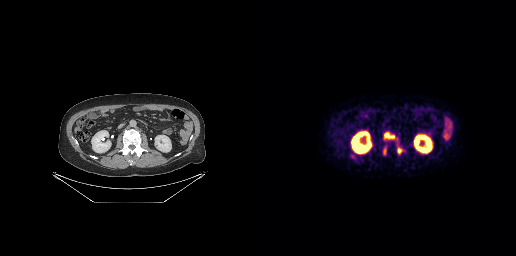
{"modality":"PSMA PET/CT","view":"axial","tracer":"18F","image_size":[516,256],"boxes_on":"pet_panel","coord_format":"x0,y0,x1,y1","lesion_bboxes":[[383,131,397,140],[397,147,402,154],[383,148,386,154]]}